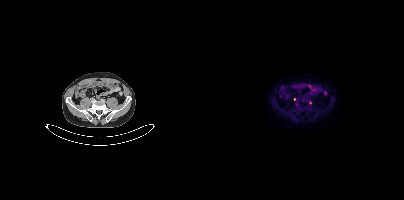
modality: PSMA PET/CT | tracer: 18F | view: axial | PET matrix: 200×200
Coordinates are pixels of the whole 404×200 image, on the PET (right) panel. (showing 1 of 2 foci) Small PSMA-avid focus (2 to 4 PET voxels across) near (center x, center y): (294, 99).